Paired axial CT (left) and PSMA PET (right), 18F-PSMA tracer. PET matrix 200×200, 4.1 mm in-plane voxel size.
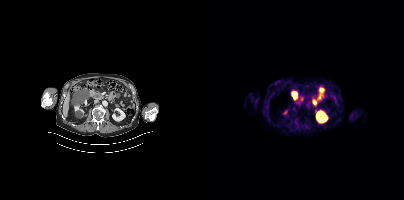
No tumor lesions annotated on this slice.